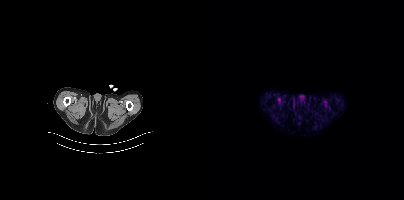
{"modality":"PSMA PET/CT","view":"axial","tracer":"18F-PSMA","image_size":[404,200],"boxes_on":"pet_panel","coord_format":"x0,y0,x1,y1","psma_avid_lesions":false}